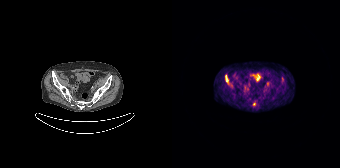
Coordinates are pixels of the whole 340×168 image, on the PET (right) panel. PSMA-avid tumor lesion bounding box (x0, y0)-(x1, y1): (225, 75)-(228, 81). Small PSMA-avid foci (2 to 4 PET voxels across) near (center x, center y): (254, 104); (267, 83).